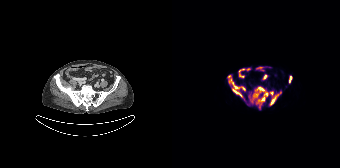
modality: PSMA PET/CT | tracer: 18F | view: axial
Coordinates are pixels of the whole 340×168 image, on the PET (right) panel. (showing 3 of 4 foci) PSMA-avid tumor lesion bounding boxes (x0, y0)-(x1, y1): (248, 86)-(281, 109); (228, 75)-(245, 100); (289, 75)-(292, 83).